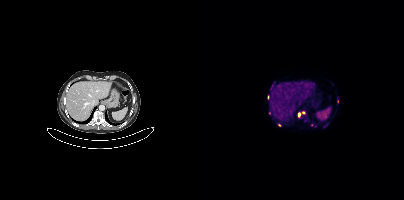
- Paired axial CT (left) and PSMA PET (right), 68Ga tracer
- acquired on Siemens Biograph mCT Flow 20
- slice position z = -1141 mm
- PET matrix 200×200, 4.1 mm in-plane voxel size
Findings: Coordinates are pixels of the whole 404×200 image, on the PET (right) panel. (showing 7 of 11 foci) Small PSMA-avid foci (2 to 4 PET voxels across) near (center x, center y): (299, 114) | (337, 101) | (303, 112) | (269, 113) | (279, 124) | (311, 124) | (324, 126).